Left: CT. Right: PSMA PET, same axial level, [18F]PSMA-1007 tracer. Acquired on Siemens Biograph mCT Flow 20. Slice position z = -1476 mm.
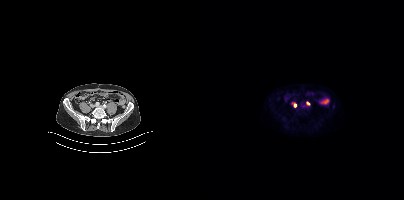
Coordinates are pixels of the whole 404×200 image, on the PET (right) panel. PSMA-avid tumor lesion bounding box (x0, y0)-(x1, y1): (294, 103)-(296, 107). Small PSMA-avid focus (2 to 4 PET voxels across) near (center x, center y): (307, 103).